redaction: face masked with black rectangle | modality: PSMA PET/CT | tracer: 18F-PSMA | view: axial | PET matrix: 200×200
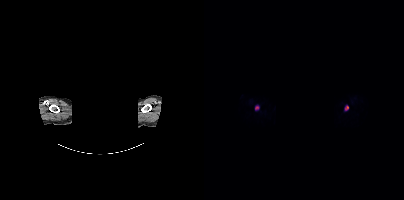
Coordinates are pixels of the whole 404×200 image, on the PET (right) panel. PSMA-avid tumor lesion bounding boxes (x0, y0)-(x1, y1): (255, 105)-(259, 110) / (344, 105)-(348, 110).